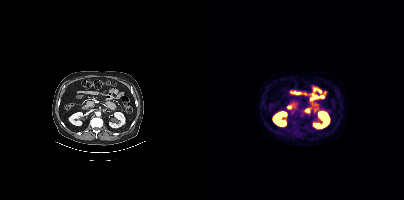
No PSMA-avid tumor lesions on this slice.
modality: PSMA PET/CT | tracer: 18F-PSMA | view: axial | PET matrix: 200×200